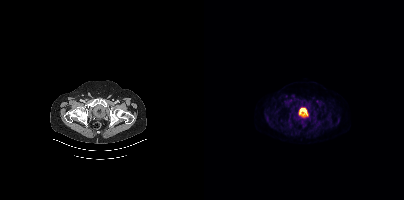
- Left: CT. Right: PSMA PET, same axial level, 18F tracer
- acquired on Siemens Biograph mCT Flow 20
- PET matrix 200×200, 4.1 mm in-plane voxel size
Findings: Negative for PSMA-avid disease on this slice.